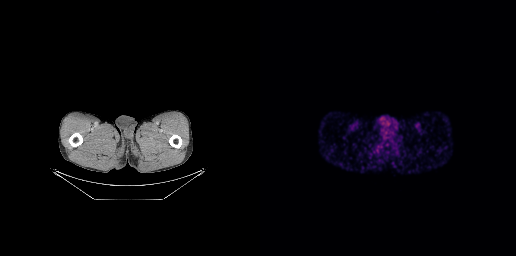
modality: PSMA PET/CT | tracer: 68Ga-PSMA | view: axial
Negative for PSMA-avid disease on this slice.